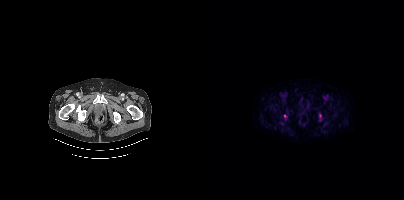
Only PSMA-avid lesion pieces thinner than 2 PET voxels on this slice (not listed).